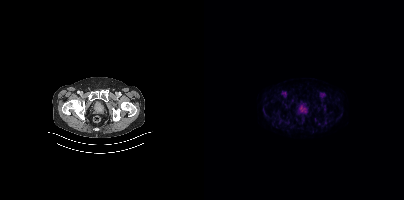
{"modality":"PSMA PET/CT","view":"axial","tracer":"[18F]PSMA-1007","image_size":[404,200],"boxes_on":"pet_panel","coord_format":"x0,y0,x1,y1","psma_avid_lesions":false}